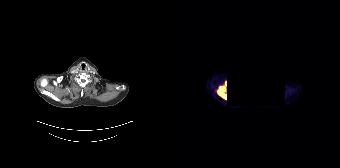
Left: CT. Right: PSMA PET, same axial level, 68Ga tracer. PET matrix 168×168, 4.1 mm in-plane voxel size. A block of pixels was blacked out before release to protect privacy. Coordinates are pixels of the whole 340×168 image, on the PET (right) panel. (showing 1 of 2 foci) PSMA-avid tumor lesion bounding box (x0,y0,x1,y1): [218,87,226,98].